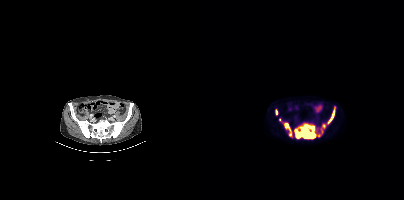
Findings: Coordinates are pixels of the whole 404×200 image, on the PET (right) panel. PSMA-avid tumor lesion bounding boxes (x0, y0)-(x1, y1): (294, 125)-(314, 138) | (284, 123)-(291, 135) | (316, 129)-(323, 137) | (328, 107)-(335, 122) | (322, 124)-(325, 128) | (276, 110)-(277, 114). Small PSMA-avid focus (2 to 4 PET voxels across) near (center x, center y): (279, 119).
- Paired axial CT (left) and PSMA PET (right), 18F tracer
- slice position z = -333 mm
- PET matrix 200×200, 4.1 mm in-plane voxel size